Left: CT. Right: PSMA PET, same axial level, 18F tracer. Acquired on Siemens Biograph mCT Flow 20. Slice 194 of 435.
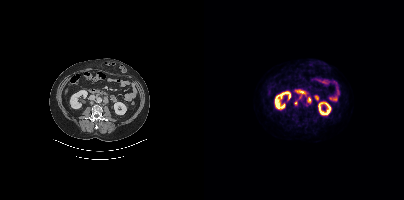
Coordinates are pixels of the whole 404×200 image, on the PET (right) panel. PSMA-avid tumor lesion bounding boxes:
| # | x0 | y0 | x1 | y1 |
|---|---|---|---|---|
| 1 | 303 | 94 | 311 | 103 |
Small PSMA-avid foci (2 to 4 PET voxels across) near (center x, center y): (299, 97); (295, 103).